Two-panel axial: CT | PSMA PET, 18F tracer. Acquired on Siemens Biograph mCT Flow 20. Slice position z = -1211 mm.
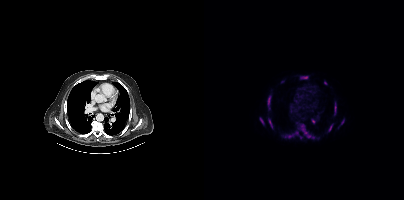
Coordinates are pixels of the whole 404×200 image, on the PET (right) panel. (showing 10 of 11 foci) PSMA-avid tumor lesion bounding boxes (x0, y0)-(x1, y1): (296, 122)-(311, 137) / (283, 131)-(301, 139) / (267, 95)-(271, 109) / (334, 102)-(336, 115) / (328, 124)-(332, 131) / (301, 76)-(307, 78) / (341, 119)-(344, 124). Small PSMA-avid foci (2 to 4 PET voxels across) near (center x, center y): (325, 82) / (313, 121) / (260, 117).